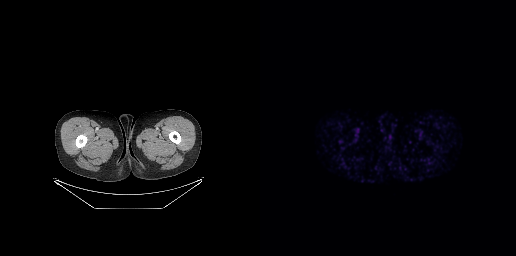
- Paired axial CT (left) and PSMA PET (right), 68Ga tracer
- PET matrix 256×256, 2.7 mm in-plane voxel size
Findings: No PSMA-avid tumor lesions on this slice.